Technique: Two-panel axial: CT | PSMA PET, [18F]PSMA-1007 tracer. slice position z = -1281 mm.
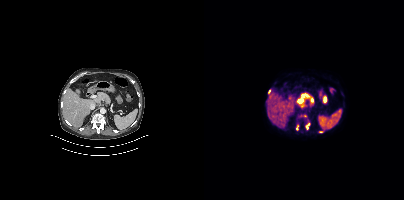
Findings: Coordinates are pixels of the whole 404×200 image, on the PET (right) panel. (showing 2 of 3 foci) PSMA-avid tumor lesion bounding box (x1, y1, x2, y2): x1=306 y1=123 x2=309 y2=129. Small PSMA-avid focus (2 to 4 PET voxels across) near (center x, center y): (296, 128).